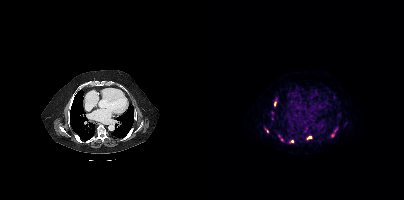
- Two-panel axial: CT | PSMA PET, 68Ga tracer
- acquired on Siemens Biograph mCT Flow 20
- slice position z = 721 mm
- PET matrix 200×200, 4.1 mm in-plane voxel size
Findings: Coordinates are pixels of the whole 404×200 image, on the PET (right) panel. (showing 6 of 7 foci) PSMA-avid tumor lesion bounding boxes (x0,y0,x1,y1): [331,129,337,137] [274,101,276,106] [307,136,311,139]. Small PSMA-avid foci (2 to 4 PET voxels across) near (center x, center y): (266, 130) (292, 141) (281, 139).